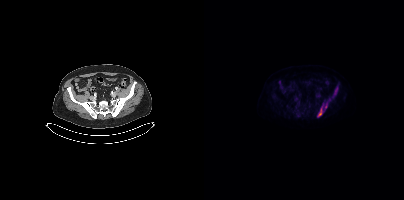
- Left: CT. Right: PSMA PET, same axial level, [18F]PSMA-1007 tracer
- acquired on Siemens Biograph mCT Flow 20
- slice position z = -831 mm
Findings: Coordinates are pixels of the whole 404×200 image, on the PET (right) panel. PSMA-avid tumor lesion bounding box (x0,y0,x1,y1): [317,106,322,117]. Small PSMA-avid focus (2 to 4 PET voxels across) near (center x, center y): (325, 106).